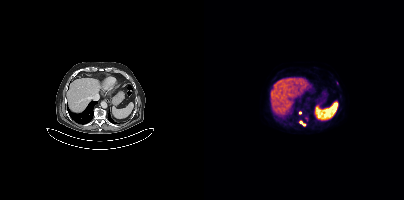
Coordinates are pixels of the whole 404×200 image, on the PET (right) panel. Small PSMA-avid foci (2 to 4 PET voxels across) near (center x, center y): (300, 112); (301, 121); (304, 124).